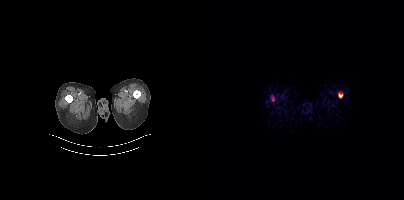
{"image_size":[404,200],"boxes_on":"pet_panel","coord_format":"x0,y0,x1,y1","psma_avid_lesions":false,"modality":"PSMA PET/CT","view":"axial","tracer":"[68Ga]Ga-PSMA-11"}